Left: CT. Right: PSMA PET, same axial level, [18F]PSMA-1007 tracer.
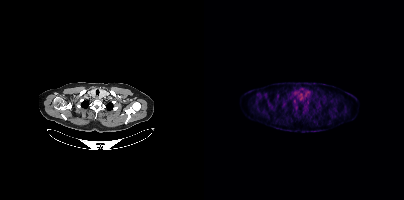
Only PSMA-avid lesion pieces thinner than 2 PET voxels on this slice (not listed).